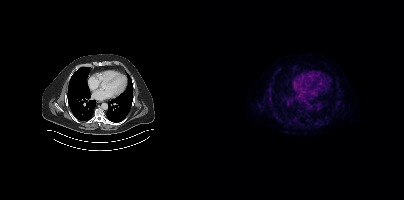
Coordinates are pixels of the whole 404×200 image, on the PET (right) panel. Small PSMA-avid focus (2 to 4 PET voxels across) near (center x, center y): (280, 120).